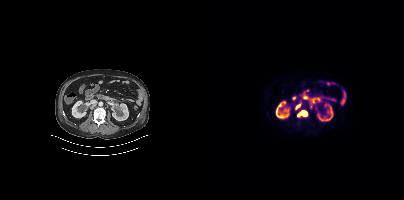
Coordinates are pixels of the whole 404×200 image, on the PET (right) panel. PSMA-avid tumor lesion bounding boxes (x1, y1, x2, y2): x1=297 y1=110 x2=307 y2=117; x1=295 y1=103 x2=301 y2=109.